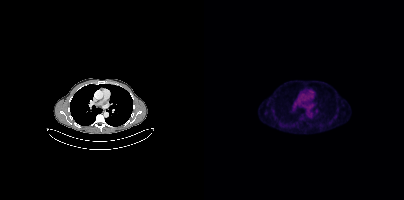
- Left: CT. Right: PSMA PET, same axial level, 18F-PSMA tracer
Findings: Negative for PSMA-avid disease on this slice.